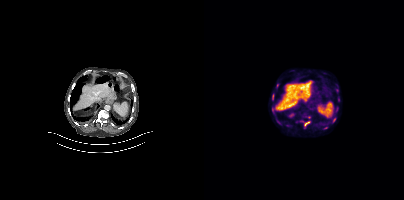
Coordinates are pixels of the whole 404×200 image, on the PET (right) panel. (showing 12 of 13 foci) PSMA-avid tumor lesion bounding boxes (x0,y0,x1,y1): [323,123,329,129], [276,118,285,125], [271,108,276,115], [300,121,310,127], [275,101,280,106], [272,94,274,99], [333,118,335,122], [336,107,338,111]. Small PSMA-avid foci (2 to 4 PET voxels across) near (center x, center y): (336, 90), (277, 85), (309, 117), (338, 99).